- Two-panel axial: CT | PSMA PET, 18F-PSMA tracer
- acquired on GE Discovery 690
- PET matrix 256×256, 2.7 mm in-plane voxel size
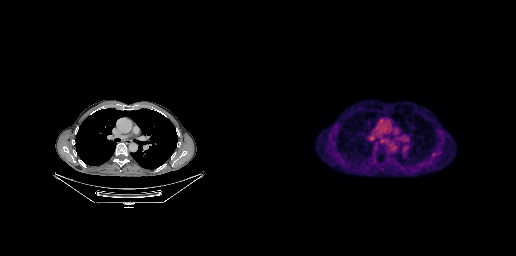
Findings: Coordinates are pixels of the whole 516×256 image, on the PET (right) panel. Small PSMA-avid focus (2 to 4 PET voxels across) near (center x, center y): (433, 153).